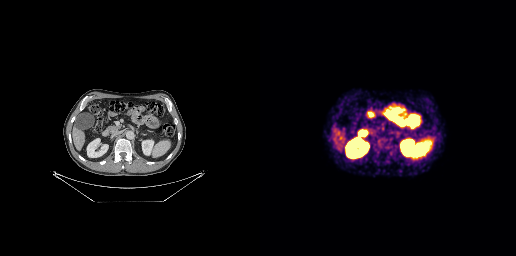
Paired axial CT (left) and PSMA PET (right), 18F tracer. Slice position z = -464 mm. PET matrix 256×256, 2.7 mm in-plane voxel size. Coordinates are pixels of the whole 516×256 image, on the PET (right) panel. Small PSMA-avid focus (2 to 4 PET voxels across) near (center x, center y): (391, 154).